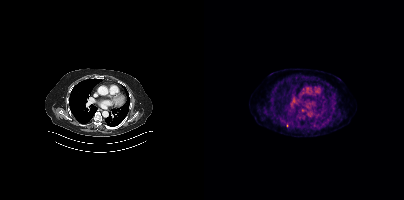
Findings: Only PSMA-avid lesion pieces thinner than 2 PET voxels on this slice (not listed).
Technique: Left: CT. Right: PSMA PET, same axial level, 18F tracer. acquired on Siemens Biograph mCT Flow 20. PET matrix 200×200, 4.1 mm in-plane voxel size.